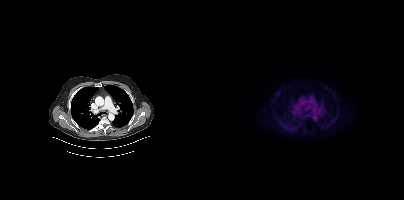
No PSMA-avid tumor lesions on this slice. Left: CT. Right: PSMA PET, same axial level, 18F-PSMA tracer. PET matrix 200×200, 4.1 mm in-plane voxel size.